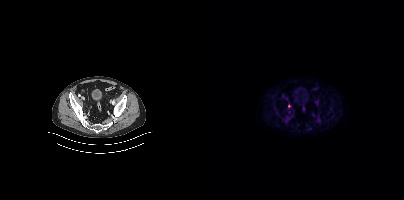
{"modality":"PSMA PET/CT","view":"axial","tracer":"[18F]PSMA-1007","image_size":[404,200],"boxes_on":"pet_panel","coord_format":"x0,y0,x1,y1","lesion_bboxes":[],"small_foci_centers":[[288,105]]}